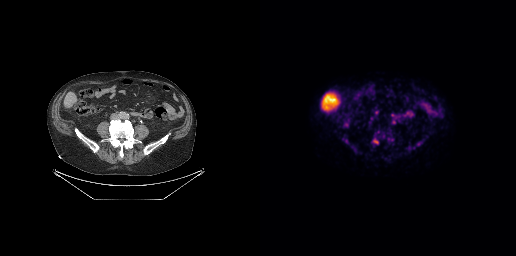
Coordinates are pixels of the whole 516×256 image, on the PET (right) panel. PSMA-avid tumor lesion bounding box (x0,y0,x1,y1): [373,138,378,144]. Small PSMA-avid focus (2 to 4 PET voxels across) near (center x, center y): (418, 144).
modality: PSMA PET/CT | tracer: [18F]PSMA-1007 | view: axial | PET matrix: 256×256